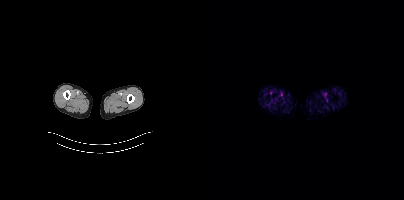
- Paired axial CT (left) and PSMA PET (right), 18F tracer
- slice position z = -1108 mm
Findings: No tumor lesions annotated on this slice.